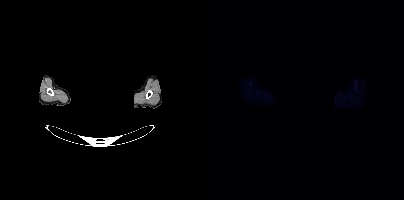
modality: PSMA PET/CT | tracer: 18F | view: axial | redaction: privacy mask over head
No tumor lesions annotated on this slice.